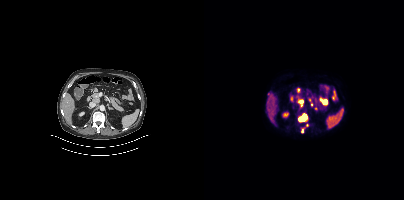
Paired axial CT (left) and PSMA PET (right), 18F-PSMA tracer. Acquired on Siemens Biograph mCT Flow 20. Slice 224 of 444. PET matrix 200×200, 4.1 mm in-plane voxel size. Coordinates are pixels of the whole 404×200 image, on the PET (right) panel. (showing 4 of 6 foci) PSMA-avid tumor lesion bounding box (x0, y0)-(x1, y1): (298, 114)-(307, 122). Small PSMA-avid foci (2 to 4 PET voxels across) near (center x, center y): (302, 130); (302, 102); (311, 104).